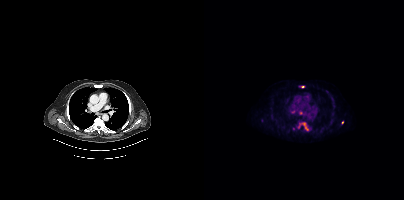
Two-panel axial: CT | PSMA PET, [18F]PSMA-1007 tracer. Acquired on Siemens Biograph mCT Flow 20. Slice position z = -954 mm. Coordinates are pixels of the whole 404×200 image, on the PET (right) panel. PSMA-avid tumor lesion bounding boxes (x0, y0)-(x1, y1): (298, 122)-(308, 130) | (290, 110)-(294, 113). Small PSMA-avid foci (2 to 4 PET voxels across) near (center x, center y): (300, 112) | (302, 86) | (342, 122) | (293, 128).